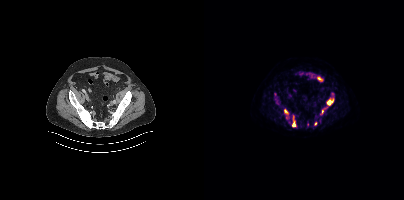
Coordinates are pixels of the whole 404×200 image, on the PET (right) panel. (showing 4 of 8 foci) PSMA-avid tumor lesion bounding boxes (x1, y1, x2, y2): x1=327 y1=98 x2=333 y2=105; x1=284 y1=109 x2=288 y2=114; x1=292 y1=121 x2=295 y2=126. Small PSMA-avid focus (2 to 4 PET voxels across) near (center x, center y): (315, 123). Two-panel axial: CT | PSMA PET, [18F]PSMA-1007 tracer. PET matrix 200×200, 4.1 mm in-plane voxel size.